- Left: CT. Right: PSMA PET, same axial level, [18F]PSMA-1007 tracer
- acquired on GE Discovery 690
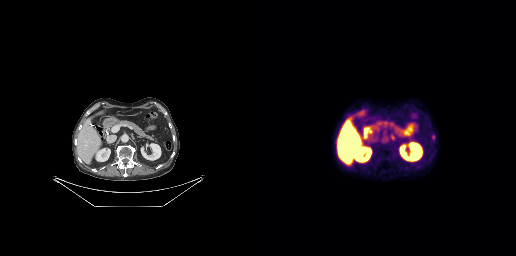
Findings: Negative for PSMA-avid disease on this slice.